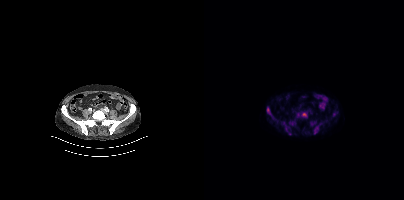
Coordinates are pixels of the whole 404×200 image, on the PET (right) panel. PSMA-avid tumor lesion bounding boxes (partial; 2 more foci not listed):
| # | x0 | y0 | x1 | y1 |
|---|---|---|---|---|
| 1 | 297 | 112 | 307 | 117 |
| 2 | 282 | 121 | 291 | 134 |
| 3 | 314 | 123 | 322 | 134 |
| 4 | 266 | 107 | 275 | 119 |
| 5 | 289 | 121 | 295 | 125 |
| 6 | 311 | 121 | 316 | 125 |
| 7 | 333 | 112 | 335 | 116 |
Left: CT. Right: PSMA PET, same axial level, [18F]PSMA-1007 tracer. PET matrix 200×200, 4.1 mm in-plane voxel size.